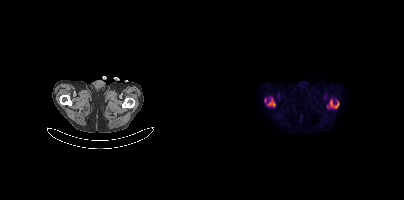
Two-panel axial: CT | PSMA PET, 18F-PSMA tracer. Slice 41 of 401. PET matrix 200×200, 4.1 mm in-plane voxel size. Coordinates are pixels of the whole 404×200 image, on the PET (right) panel. (showing 2 of 3 foci) PSMA-avid tumor lesion bounding boxes (x0, y0)-(x1, y1): (330, 101)-(338, 108) / (268, 99)-(275, 106).